- Two-panel axial: CT | PSMA PET, 68Ga tracer
- acquired on Siemens Biograph mCT Flow 20
- slice position z = -1246 mm
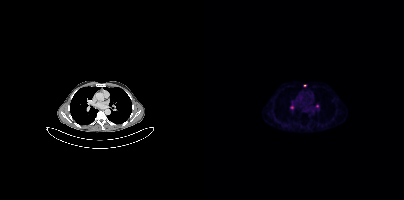
Findings: Coordinates are pixels of the whole 404×200 image, on the PET (right) panel. Small PSMA-avid foci (2 to 4 PET voxels across) near (center x, center y): (292, 107), (305, 85), (317, 105).